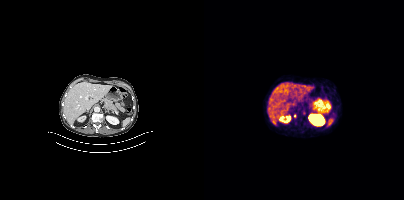
- Paired axial CT (left) and PSMA PET (right), 68Ga-PSMA tracer
Findings: Coordinates are pixels of the whole 404×200 image, on the PET (right) panel. Small PSMA-avid foci (2 to 4 PET voxels across) near (center x, center y): (303, 112) / (294, 115).